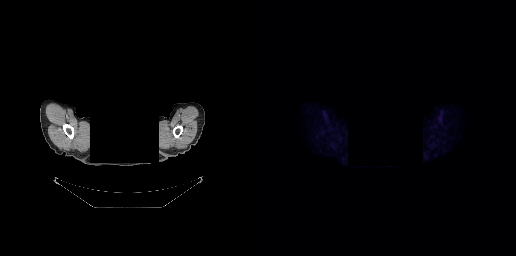
Negative for PSMA-avid disease on this slice.
modality: PSMA PET/CT | tracer: 18F-PSMA | view: axial | deidentification: head region blanked (face removed)